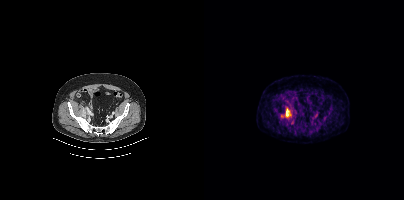
{"modality":"PSMA PET/CT","view":"axial","tracer":"[18F]PSMA-1007","image_size":[404,200],"boxes_on":"pet_panel","coord_format":"x0,y0,x1,y1","lesion_bboxes":[[281,107,291,118]]}